- a rectangular block over the head has been blanked out for de-identification
- Two-panel axial: CT | PSMA PET, [18F]PSMA-1007 tracer
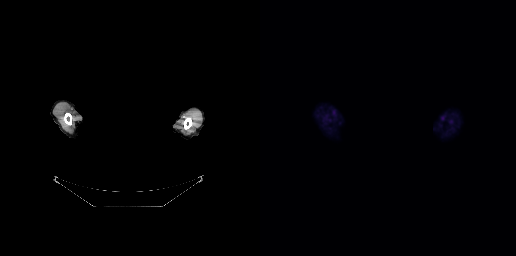
Findings: Negative for PSMA-avid disease on this slice.